- Paired axial CT (left) and PSMA PET (right), 68Ga tracer
- PET matrix 168×168, 4.1 mm in-plane voxel size
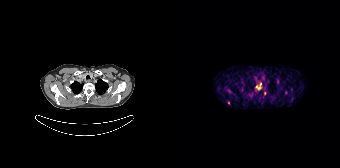
Findings: Coordinates are pixels of the whole 340×168 image, on the PET (right) panel. (showing 3 of 5 foci) PSMA-avid tumor lesion bounding box (x0, y0)-(x1, y1): (255, 83)-(261, 89). Small PSMA-avid foci (2 to 4 PET voxels across) near (center x, center y): (264, 93) | (228, 102).